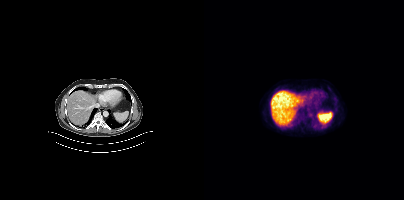
No PSMA-avid tumor lesions on this slice.